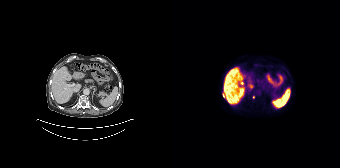
Findings: Coordinates are pixels of the whole 340×168 image, on the PET (right) panel. (showing 1 of 2 foci) Small PSMA-avid focus (2 to 4 PET voxels across) near (center x, center y): (223, 95).
- Paired axial CT (left) and PSMA PET (right), 18F tracer